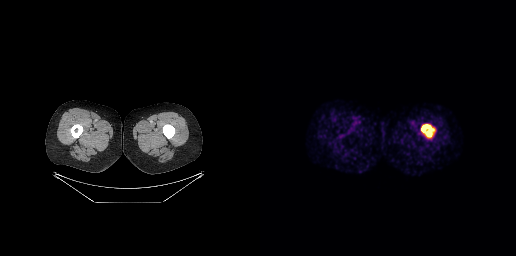
Coordinates are pixels of the whole 516×256 image, on the PET (right) panel. PSMA-avid tumor lesion bounding box (x1, y1, x2, y2): x1=421 y1=124 x2=434 y2=137.